- Left: CT. Right: PSMA PET, same axial level, 18F-PSMA tracer
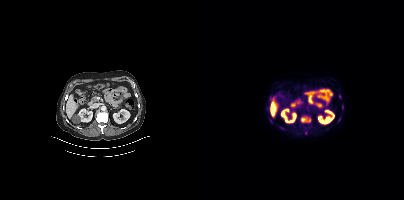
Findings: Coordinates are pixels of the whole 404×200 image, on the PET (right) panel. PSMA-avid tumor lesion bounding boxes (x0, y0)-(x1, y1): (301, 116)-(311, 122) | (279, 126)-(283, 129). Small PSMA-avid foci (2 to 4 PET voxels across) near (center x, center y): (342, 107) | (270, 119) | (338, 120) | (305, 133) | (339, 96).